Two-panel axial: CT | PSMA PET, 18F-PSMA tracer. PET matrix 256×256, 2.7 mm in-plane voxel size.
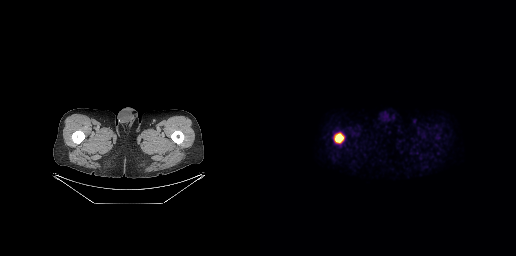
Coordinates are pixels of the whole 516×256 image, on the PET (right) panel. PSMA-avid tumor lesion bounding boxes:
| # | x0 | y0 | x1 | y1 |
|---|---|---|---|---|
| 1 | 334 | 133 | 344 | 143 |